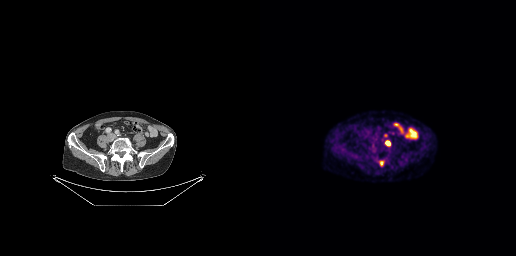
Coordinates are pixels of the whole 516×256 image, on the PET (right) panel. PSMA-avid tumor lesion bounding boxes (x1, y1, x2, y2): x1=385 y1=140 x2=390 y2=146; x1=380 y1=161 x2=383 y2=165. Small PSMA-avid foci (2 to 4 PET voxels across) near (center x, center y): (385, 135); (402, 156).